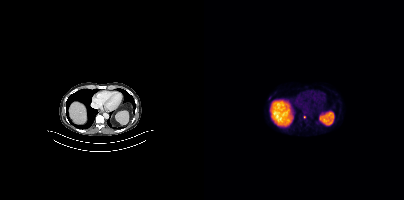
{"image_size":[404,200],"boxes_on":"pet_panel","coord_format":"x0,y0,x1,y1","lesion_bboxes":[],"small_foci_centers":[[304,117]],"modality":"PSMA PET/CT","view":"axial","tracer":"18F"}